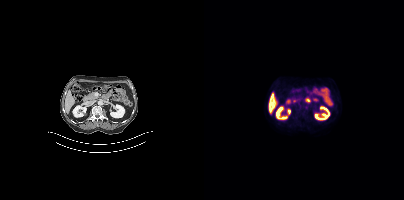
No tumor lesions annotated on this slice. Left: CT. Right: PSMA PET, same axial level, 18F-PSMA tracer. Acquired on Siemens Biograph mCT Flow 20. Slice position z = -1338 mm.